Left: CT. Right: PSMA PET, same axial level, [68Ga]Ga-PSMA-11 tracer. Acquired on GE Discovery 690. Slice 64 of 263. PET matrix 256×256, 2.7 mm in-plane voxel size.
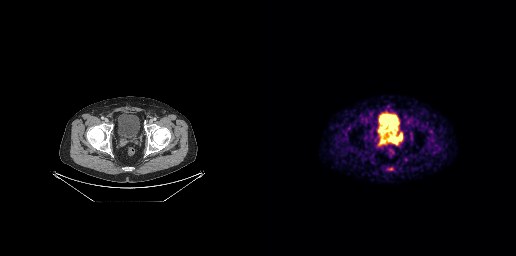
Coordinates are pixels of the whole 516×256 image, on the PET (right) panel. PSMA-avid tumor lesion bounding boxes:
| # | x0 | y0 | x1 | y1 |
|---|---|---|---|---|
| 1 | 388 | 133 | 402 | 145 |
| 2 | 378 | 140 | 384 | 145 |